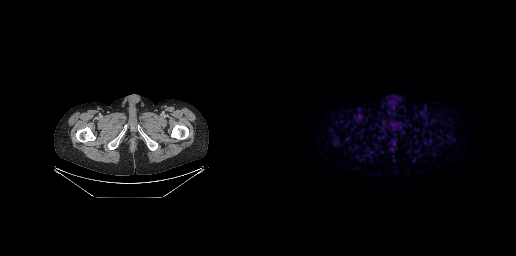
This slice has no annotated PSMA-avid lesion. Left: CT. Right: PSMA PET, same axial level, [68Ga]Ga-PSMA-11 tracer. Acquired on GE Discovery 690. Slice position z = -938 mm.